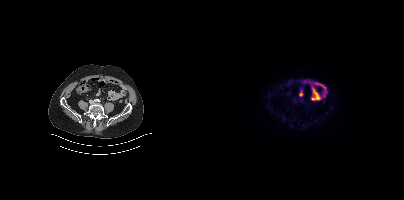
Paired axial CT (left) and PSMA PET (right), 18F-PSMA tracer. Negative for PSMA-avid disease on this slice.